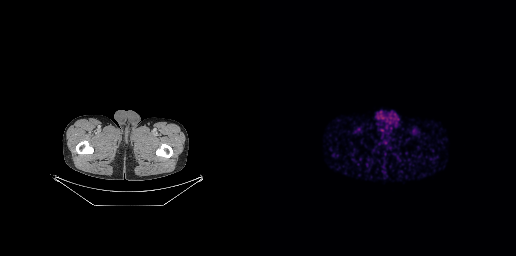
This slice has no annotated PSMA-avid lesion.